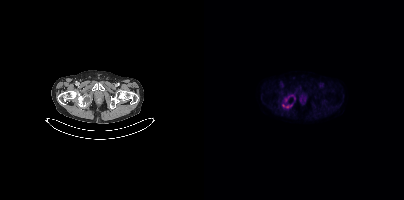
Coordinates are pixels of the whole 404×200 image, on the PET (right) panel. PSMA-avid tumor lesion bounding box (x0,y0,x1,y1): [286,104,292,107]. Small PSMA-avid foci (2 to 4 PET voxels across) near (center x, center y): (283, 105) (294, 98). Paired axial CT (left) and PSMA PET (right), [18F]PSMA-1007 tracer. Slice 61 of 413.